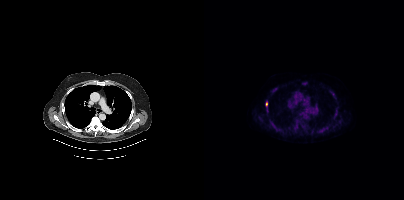
Coordinates are pixels of the whole 404×200 image, on the PET (right) panel. (showing 12 of 13 foci) PSMA-avid tumor lesion bounding boxes (x0,y0,x1,y1): [294,118,301,128], [269,119,277,129], [320,126,328,133], [303,81,307,85], [301,125,305,129], [334,111,338,115]. Small PSMA-avid foci (2 to 4 PET voxels across) near (center x, center y): (273, 89), (334, 97), (267, 110), (266, 104), (277, 87), (260, 119).